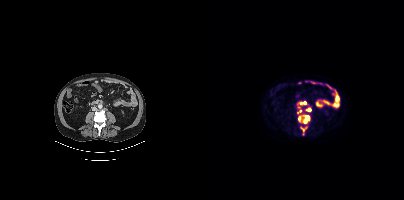
Coordinates are pixels of the whole 404×200 image, on the PET (right) panel. (showing 4 of 5 foci) PSMA-avid tumor lesion bounding boxes (x0,y0,x1,y1): [298,114,310,123] [297,101,307,113] [305,107,311,112] [300,127,306,132].